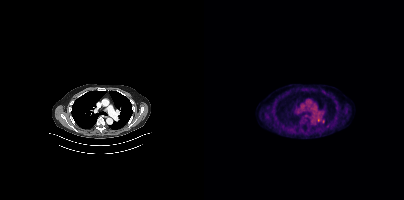
{"modality":"PSMA PET/CT","view":"axial","tracer":"18F","image_size":[404,200],"boxes_on":"pet_panel","coord_format":"x0,y0,x1,y1","lesion_bboxes":[],"small_foci_centers":[[318,119],[327,126]]}